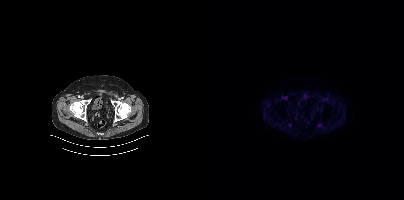
Technique: Two-panel axial: CT | PSMA PET, 18F-PSMA tracer.
Findings: Negative for PSMA-avid disease on this slice.